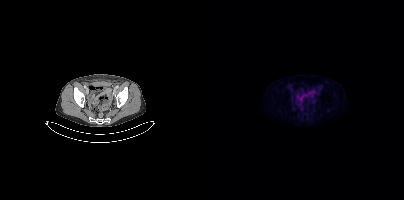
Findings: This slice has no annotated PSMA-avid lesion.
- Paired axial CT (left) and PSMA PET (right), 18F-PSMA tracer
- acquired on Siemens Biograph mCT Flow 20